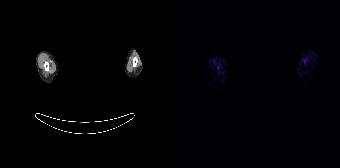
{"modality":"PSMA PET/CT","view":"axial","tracer":"[68Ga]Ga-PSMA-11","image_size":[340,168],"boxes_on":"pet_panel","coord_format":"x0,y0,x1,y1","deidentification":"face masked with black rectangle","psma_avid_lesions":false}